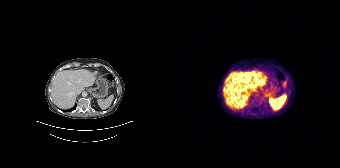
No tumor lesions annotated on this slice.